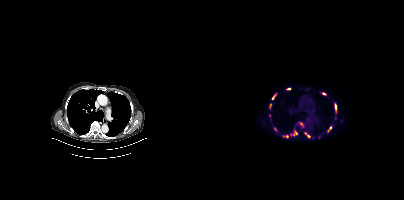
Coordinates are pixels of the whole 404×200 image, on the PET (right) panel. (showing 11 of 13 foci) PSMA-avid tumor lesion bounding boxes (x0, y0)-(x1, y1): (290, 130)-(297, 136) | (305, 132)-(309, 137) | (298, 122)-(302, 125) | (272, 95)-(275, 99) | (335, 104)-(336, 109). Small PSMA-avid foci (2 to 4 PET voxels across) near (center x, center y): (331, 126) | (288, 88) | (270, 105) | (287, 136) | (324, 93) | (274, 128).
modality: PSMA PET/CT | tracer: 68Ga | view: axial